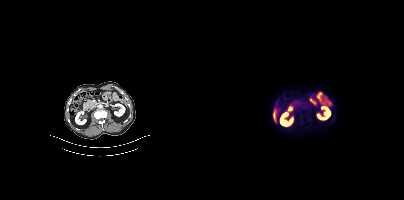
Two-panel axial: CT | PSMA PET, [18F]PSMA-1007 tracer. No PSMA-avid tumor lesions on this slice.